Technique: Two-panel axial: CT | PSMA PET, [18F]PSMA-1007 tracer. PET matrix 200×200, 4.1 mm in-plane voxel size.
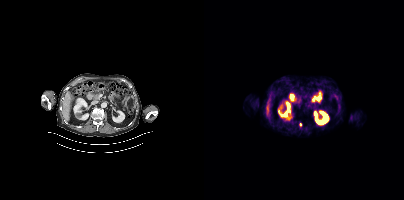
Findings: Coordinates are pixels of the whole 404×200 image, on the PET (right) panel. Small PSMA-avid focus (2 to 4 PET voxels across) near (center x, center y): (300, 124).